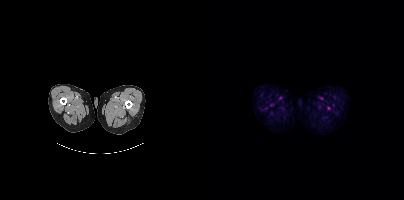
Negative for PSMA-avid disease on this slice. Left: CT. Right: PSMA PET, same axial level, [18F]PSMA-1007 tracer. Acquired on Siemens Biograph mCT Flow 20. Slice 40 of 415. PET matrix 200×200, 4.1 mm in-plane voxel size.